Two-panel axial: CT | PSMA PET, 18F tracer. PET matrix 200×200, 4.1 mm in-plane voxel size.
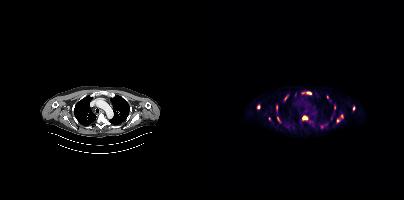
Coordinates are pixels of the whole 404×200 image, on the PET (right) panel. PSMA-avid tumor lesion bounding boxes (partial; 3 more foci not listed):
| # | x0 | y0 | x1 | y1 |
|---|---|---|---|---|
| 1 | 302 | 116 | 307 | 119 |
| 2 | 337 | 118 | 340 | 122 |
| 3 | 306 | 92 | 311 | 94 |
| 4 | 284 | 95 | 288 | 100 |
| 5 | 320 | 125 | 324 | 128 |
| 6 | 341 | 114 | 343 | 118 |
| 7 | 276 | 105 | 277 | 109 |
| 8 | 277 | 117 | 280 | 122 |
Small PSMA-avid foci (2 to 4 PET voxels across) near (center x, center y): (258, 106); (353, 108); (334, 107); (327, 97).